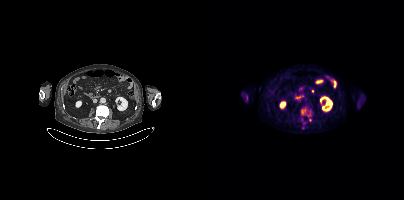
Two-panel axial: CT | PSMA PET, 18F tracer.
Coordinates are pixels of the whole 404×200 image, on the PET (right) panel. PSMA-avid tumor lesion bounding boxes (partial; 2 more foci not listed):
| # | x0 | y0 | x1 | y1 |
|---|---|---|---|---|
| 1 | 301 | 108 | 311 | 117 |
Small PSMA-avid focus (2 to 4 PET voxels across) near (center x, center y): (310, 120).